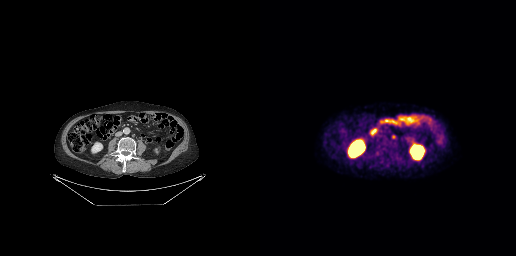
Coordinates are pixels of the whole 516×256 image, on the PET (right) panel. Small PSMA-avid focus (2 to 4 PET voxels across) near (center x, center y): (393, 136). Left: CT. Right: PSMA PET, same axial level, 18F tracer. PET matrix 256×256, 2.7 mm in-plane voxel size.